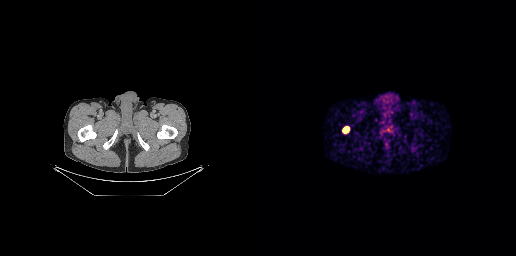
- Paired axial CT (left) and PSMA PET (right), 68Ga tracer
- acquired on GE Discovery 690
Findings: Coordinates are pixels of the whole 516×256 image, on the PET (right) panel. PSMA-avid tumor lesion bounding box (x1, y1, x2, y2): x1=343 y1=127 x2=349 y2=132.